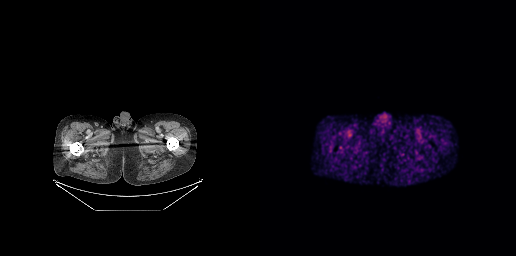
Paired axial CT (left) and PSMA PET (right), 18F tracer. Negative for PSMA-avid disease on this slice.